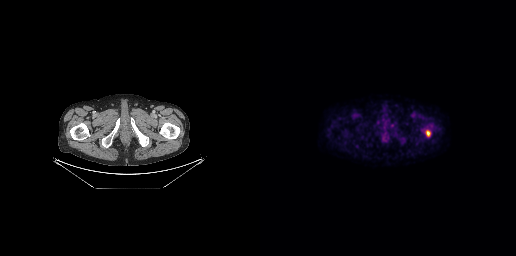
Technique: Left: CT. Right: PSMA PET, same axial level, 18F tracer. acquired on GE Discovery 690. PET matrix 256×256, 2.7 mm in-plane voxel size.
Findings: Coordinates are pixels of the whole 516×256 image, on the PET (right) panel. PSMA-avid tumor lesion bounding box (x1, y1, x2, y2): x1=426 y1=130 x2=430 y2=136.